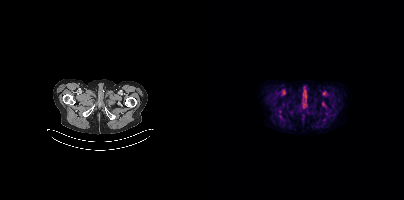
Technique: Paired axial CT (left) and PSMA PET (right), 18F tracer. acquired on Siemens Biograph mCT Flow 20. slice 38 of 429. PET matrix 200×200, 4.1 mm in-plane voxel size.
Findings: No PSMA-avid tumor lesions on this slice.